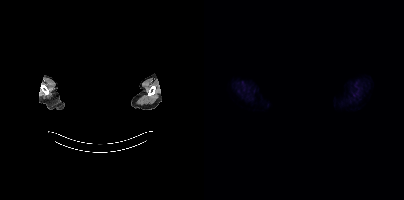
An anonymization step blacked out a rectangle over the head in this scan. Paired axial CT (left) and PSMA PET (right), [18F]PSMA-1007 tracer. Acquired on Siemens Biograph mCT Flow 20. Slice 380 of 411. PET matrix 200×200, 4.1 mm in-plane voxel size. No PSMA-avid tumor lesions on this slice.